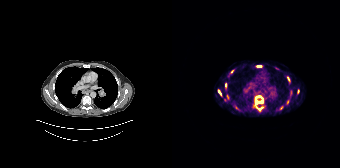
Coordinates are pixels of the whole 340×168 image, on the PET (right) panel. (showing 9 of 12 foci) PSMA-avid tumor lesion bounding boxes (x0, y0)-(x1, y1): (255, 95)-(263, 110) | (256, 65)-(261, 67) | (218, 90)-(221, 95). Small PSMA-avid foci (2 to 4 PET voxels across) near (center x, center y): (232, 71) | (225, 85) | (227, 96) | (288, 79) | (288, 101) | (281, 107). Paired axial CT (left) and PSMA PET (right), 68Ga tracer. Slice position z = -335 mm.